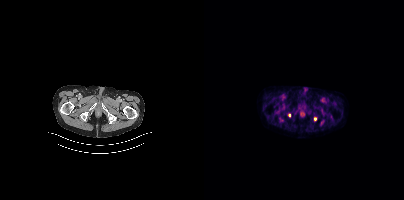
Coordinates are pixels of the whole 404×200 image, on the PET (right) panel. Small PSMA-avid foci (2 to 4 PET voxels across) near (center x, center y): (315, 119) (289, 115).
modality: PSMA PET/CT | tracer: [18F]PSMA-1007 | view: axial